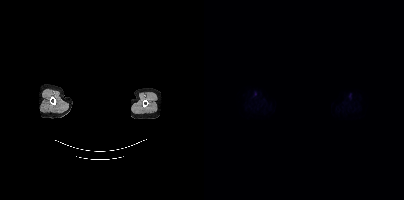
No tumor lesions annotated on this slice. Two-panel axial: CT | PSMA PET, 18F-PSMA tracer. Slice position z = -342 mm. PET matrix 200×200, 4.1 mm in-plane voxel size. Any black rectangle over the head is a privacy mask, not anatomy.